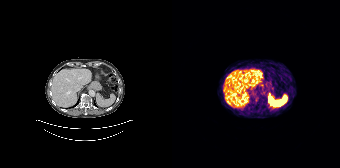
{"modality":"PSMA PET/CT","view":"axial","tracer":"68Ga","image_size":[340,168],"boxes_on":"pet_panel","coord_format":"x0,y0,x1,y1","psma_avid_lesions":false}